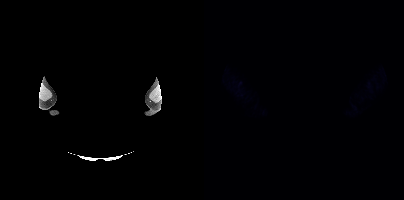
De-identified by setting a box covering the face to black before release. Paired axial CT (left) and PSMA PET (right), 18F tracer. Negative for PSMA-avid disease on this slice.